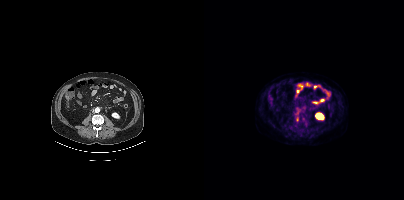
Coordinates are pixels of the whole 404×200 image, on the PET (right) panel. Small PSMA-avid foci (2 to 4 PET voxels across) near (center x, center y): (297, 119), (296, 113).